Technique: Paired axial CT (left) and PSMA PET (right), [18F]PSMA-1007 tracer. acquired on Siemens Biograph mCT Flow 20. PET matrix 200×200, 4.1 mm in-plane voxel size.
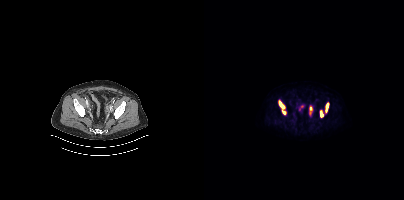
Findings: Coordinates are pixels of the whole 404×200 image, on the PET (right) panel. PSMA-avid tumor lesion bounding boxes (x0, y0)-(x1, y1): (279, 100)-(286, 114) / (325, 102)-(329, 112) / (320, 110)-(323, 117) / (309, 106)-(312, 114).